Paired axial CT (left) and PSMA PET (right), 18F-PSMA tracer. Acquired on Siemens Biograph mCT Flow 20. Slice 142 of 423.
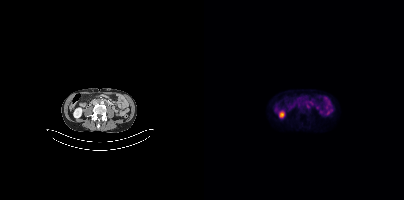
Coordinates are pixels of the whole 404×200 image, on the PET (right) panel. Small PSMA-avid focus (2 to 4 PET voxels across) near (center x, center y): (308, 107).